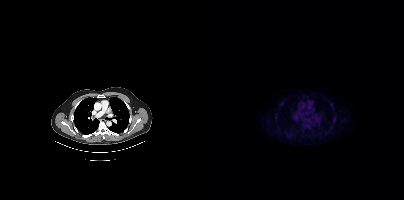
No PSMA-avid tumor lesions on this slice. Two-panel axial: CT | PSMA PET, 18F tracer. Acquired on Siemens Biograph mCT Flow 20. PET matrix 200×200, 4.1 mm in-plane voxel size.